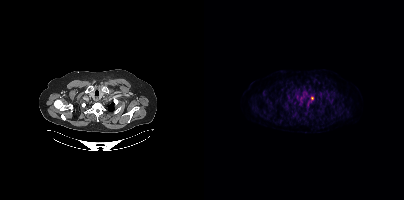
{"modality":"PSMA PET/CT","view":"axial","tracer":"18F-PSMA","image_size":[404,200],"boxes_on":"pet_panel","coord_format":"x0,y0,x1,y1","lesion_bboxes":[],"small_foci_centers":[[331,99]]}